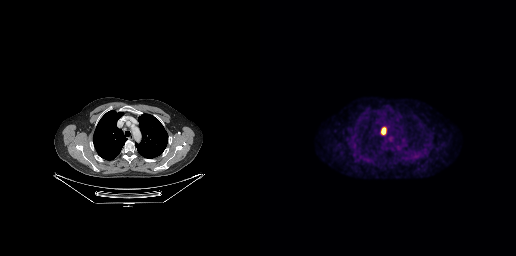
Coordinates are pixels of the whole 516×256 image, on the PET (right) panel. PSMA-avid tumor lesion bounding box (x0, y0)-(x1, y1): (381, 127)-(386, 134). Paired axial CT (left) and PSMA PET (right), 18F-PSMA tracer.